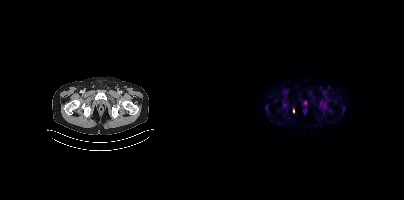
{"modality":"PSMA PET/CT","view":"axial","tracer":"68Ga","image_size":[404,200],"boxes_on":"pet_panel","coord_format":"x0,y0,x1,y1","lesion_bboxes":[],"small_foci_centers":[[293,110]]}